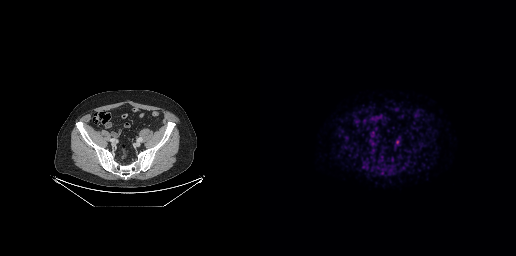
{"modality":"PSMA PET/CT","view":"axial","tracer":"18F-PSMA","image_size":[516,256],"boxes_on":"pet_panel","coord_format":"x0,y0,x1,y1","lesion_bboxes":[[395,142,399,147]]}